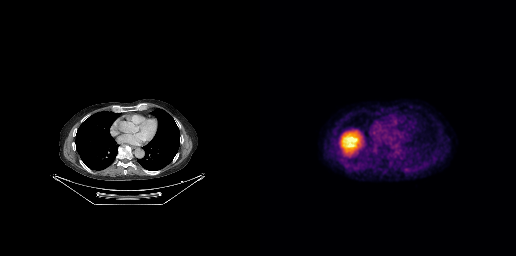
This slice has no annotated PSMA-avid lesion. Paired axial CT (left) and PSMA PET (right), 18F-PSMA tracer.